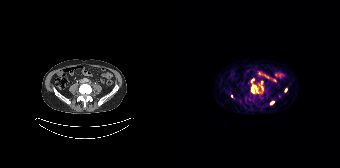
modality: PSMA PET/CT | tracer: 68Ga-PSMA | view: axial | PET matrix: 168×168
Coordinates are pixels of the whole 340×168 image, on the PET (right) panel. (showing 5 of 6 foci) PSMA-avid tumor lesion bounding boxes (x1, y1, x2, y2): x1=251 y1=85 x2=260 y2=93 | x1=259 y1=81 x2=263 y2=90. Small PSMA-avid foci (2 to 4 PET voxels across) near (center x, center y): (286, 90) | (231, 96) | (272, 102).